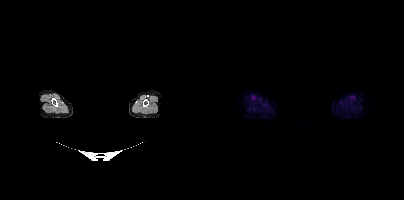
deidentification: facial region redacted | modality: PSMA PET/CT | tracer: 18F | view: axial | PET matrix: 200×200
No PSMA-avid tumor lesions on this slice.